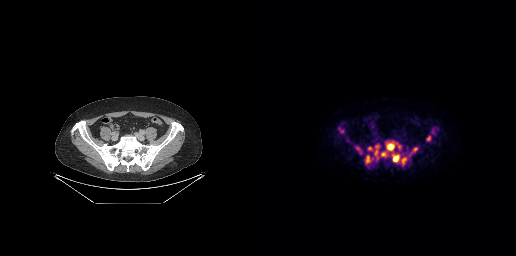
modality: PSMA PET/CT | tracer: [18F]PSMA-1007 | view: axial | PET matrix: 256×256
Coordinates are pixels of the whole 516×256 image, on the PET (right) panel. PSMA-avid tumor lesion bounding boxes (x1, y1, x2, y2): x1=381 y1=141 x2=407 y2=165 | x1=374 y1=144 x2=379 y2=159 | x1=365 y1=155 x2=370 y2=163 | x1=409 y1=147 x2=417 y2=155 | x1=356 y1=146 x2=361 y2=153 | x1=426 y1=136 x2=430 y2=140 | x1=368 y1=147 x2=372 y2=150. Small PSMA-avid foci (2 to 4 PET voxels across) near (center x, center y): (342, 131) | (372, 158).